Technique: Two-panel axial: CT | PSMA PET, [18F]PSMA-1007 tracer. acquired on Siemens Biograph mCT Flow 20. slice position z = 1691 mm. PET matrix 200×200, 4.1 mm in-plane voxel size.
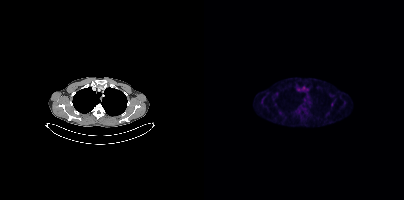
Findings: No tumor lesions annotated on this slice.